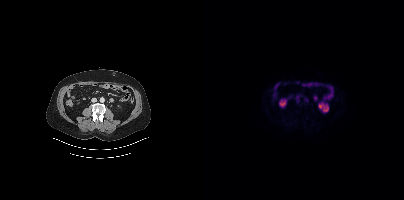
Two-panel axial: CT | PSMA PET, [18F]PSMA-1007 tracer. No PSMA-avid tumor lesions on this slice.